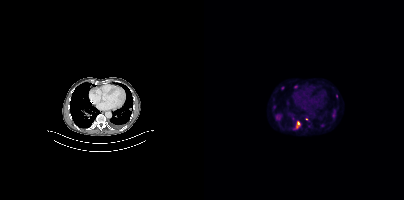
{"image_size":[404,200],"boxes_on":"pet_panel","coord_format":"x0,y0,x1,y1","partial":true,"lesion_bboxes":[[276,114,281,120],[296,121,300,128],[333,109,335,116]],"small_foci_centers":[[282,87],[295,86],[322,124],[274,106],[336,95],[306,118]],"modality":"PSMA PET/CT","view":"axial","tracer":"[18F]PSMA-1007"}